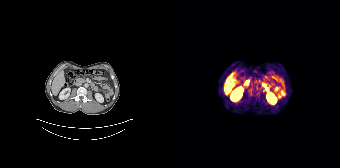
Negative for PSMA-avid disease on this slice.